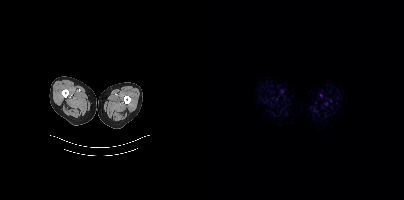
No PSMA-avid tumor lesions on this slice. Left: CT. Right: PSMA PET, same axial level, 18F-PSMA tracer. Acquired on Siemens Biograph mCT Flow 20. Slice 9 of 405.